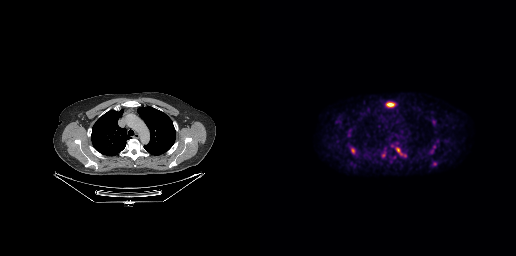
Findings: Coordinates are pixels of the whole 516×256 image, on the PET (right) panel. PSMA-avid tumor lesion bounding boxes (x1, y1, x2, y2): x1=386 y1=102 x2=394 y2=106 / x1=351 y1=148 x2=355 y2=153. Small PSMA-avid foci (2 to 4 PET voxels across) near (center x, center y): (398, 149) / (434, 121) / (434, 163).
Technique: Left: CT. Right: PSMA PET, same axial level, 18F-PSMA tracer. acquired on GE Discovery 690. PET matrix 256×256, 2.7 mm in-plane voxel size.